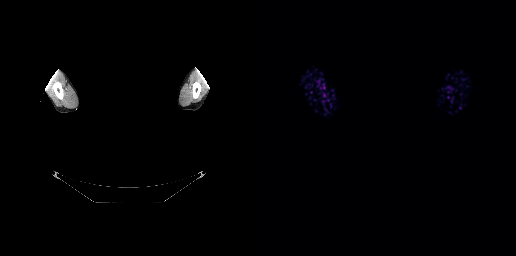
{"image_size":[516,256],"boxes_on":"pet_panel","coord_format":"x0,y0,x1,y1","psma_avid_lesions":false,"modality":"PSMA PET/CT","view":"axial","tracer":"68Ga-PSMA","redaction":"rectangular block over head set to black"}